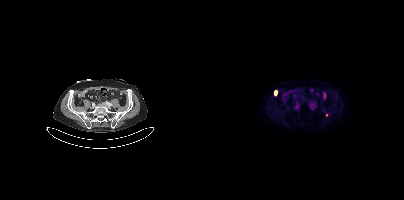
Findings: Coordinates are pixels of the whole 404×200 image, on the PET (right) panel. PSMA-avid tumor lesion bounding box (x0,y0,x1,y1): [274,90,277,95].
Technique: Two-panel axial: CT | PSMA PET, 18F-PSMA tracer. slice position z = -1580 mm. PET matrix 200×200, 4.1 mm in-plane voxel size.